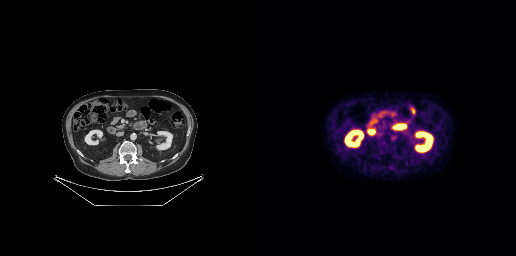
{"image_size":[516,256],"boxes_on":"pet_panel","coord_format":"x0,y0,x1,y1","psma_avid_lesions":false,"modality":"PSMA PET/CT","view":"axial","tracer":"18F-PSMA"}